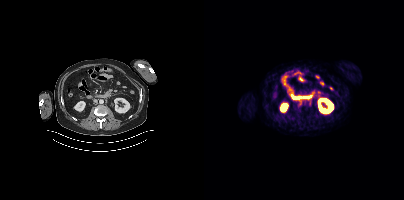
- Left: CT. Right: PSMA PET, same axial level, 68Ga-PSMA tracer
- acquired on Siemens Biograph mCT Flow 20
- slice 195 of 429
Findings: Only PSMA-avid lesion pieces thinner than 2 PET voxels on this slice (not listed).